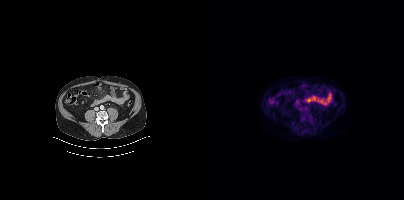
{"modality":"PSMA PET/CT","view":"axial","tracer":"[18F]PSMA-1007","image_size":[404,200],"boxes_on":"pet_panel","coord_format":"x0,y0,x1,y1","psma_avid_lesions":false}